- Two-panel axial: CT | PSMA PET, 18F-PSMA tracer
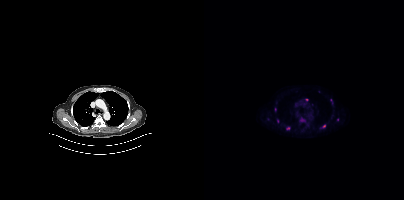
Findings: Coordinates are pixels of the whole 404×200 image, on the PET (right) panel. Small PSMA-avid foci (2 to 4 PET voxels across) near (center x, center y): (288, 128); (324, 126); (306, 99).